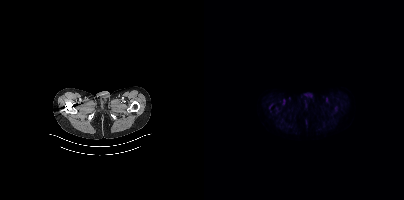
No PSMA-avid tumor lesions on this slice.